Paired axial CT (left) and PSMA PET (right), 68Ga tracer.
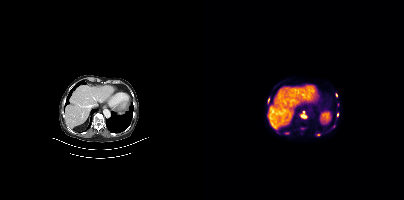
Coordinates are pixels of the whole 404×200 image, on the PET (right) panel. PSMA-avid tumor lesion bounding boxes (partial; 1 more focus not listed):
| # | x0 | y0 | x1 | y1 |
|---|---|---|---|---|
| 1 | 300 | 111 | 306 | 118 |
| 2 | 300 | 127 | 305 | 130 |
| 3 | 305 | 84 | 310 | 86 |
| 4 | 268 | 98 | 269 | 102 |
Small PSMA-avid foci (2 to 4 PET voxels across) near (center x, center y): (286, 133); (318, 134); (338, 104); (337, 114); (336, 94).